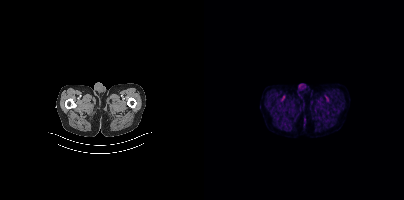
No tumor lesions annotated on this slice.